- Paired axial CT (left) and PSMA PET (right), 18F-PSMA tracer
- acquired on Siemens Biograph mCT Flow 20
- slice position z = -1234 mm
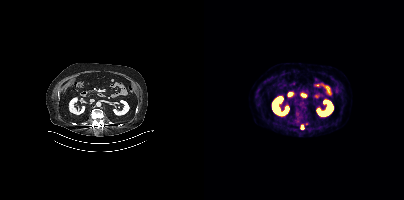
Findings: Coordinates are pixels of the whole 404×200 image, on the PET (right) panel. Small PSMA-avid focus (2 to 4 PET voxels across) near (center x, center y): (302, 128).